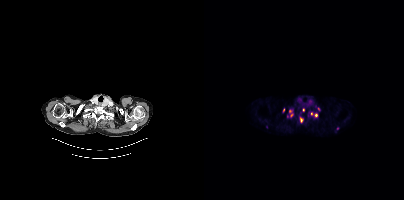
Left: CT. Right: PSMA PET, same axial level, 68Ga-PSMA tracer. PET matrix 200×200, 4.1 mm in-plane voxel size. Coordinates are pixels of the whole 404×200 image, on the PET (right) panel. (showing 4 of 6 foci) PSMA-avid tumor lesion bounding boxes (x1, y1, x2, y2): x1=289 y1=110 x2=293 y2=117 / x1=311 y1=112 x2=317 y2=116 / x1=299 y1=117 x2=302 y2=123. Small PSMA-avid focus (2 to 4 PET voxels across) near (center x, center y): (283, 110).